Two-panel axial: CT | PSMA PET, [18F]PSMA-1007 tracer. Slice 101 of 407. PET matrix 200×200, 4.1 mm in-plane voxel size.
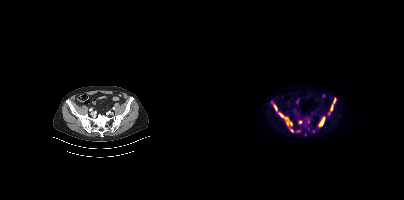
Coordinates are pixels of the whole 404×200 image, on the PET (right) panel. PSMA-avid tumor lesion bounding boxes (partial; 1 more focus not listed):
| # | x0 | y0 | x1 | y1 |
|---|---|---|---|---|
| 1 | 279 | 113 | 292 | 125 |
| 2 | 319 | 117 | 324 | 126 |
| 3 | 328 | 99 | 335 | 114 |
| 4 | 271 | 102 | 277 | 110 |
Small PSMA-avid foci (2 to 4 PET voxels across) near (center x, center y): (313, 131); (300, 122); (297, 131); (308, 121); (292, 130).